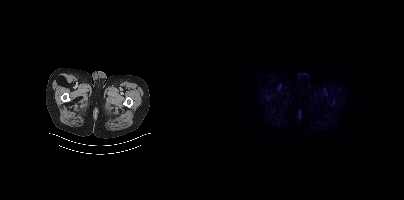
Findings: No PSMA-avid tumor lesions on this slice.
- Two-panel axial: CT | PSMA PET, [18F]PSMA-1007 tracer
- acquired on Siemens Biograph mCT Flow 20
- PET matrix 200×200, 4.1 mm in-plane voxel size